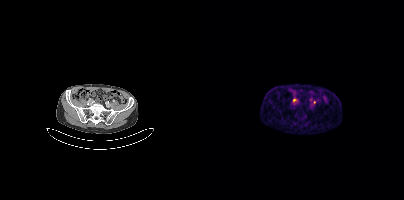
Technique: Paired axial CT (left) and PSMA PET (right), 68Ga-PSMA tracer. slice position z = -789 mm.
Findings: Coordinates are pixels of the whole 404×200 image, on the PET (right) panel. Small PSMA-avid foci (2 to 4 PET voxels across) near (center x, center y): (294, 100); (314, 102).